Paired axial CT (left) and PSMA PET (right), 18F-PSMA tracer. Slice position z = -757 mm. PET matrix 256×256, 2.7 mm in-plane voxel size.
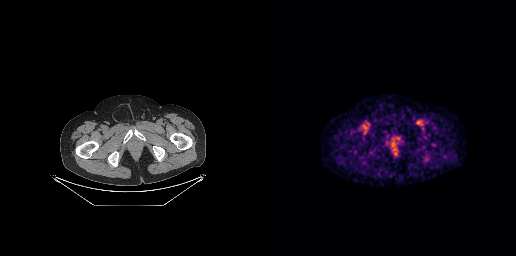
Coordinates are pixels of the whole 516×256 image, on the PET (right) panel. Small PSMA-avid focus (2 to 4 PET voxels across) near (center x, center y): (393, 145).